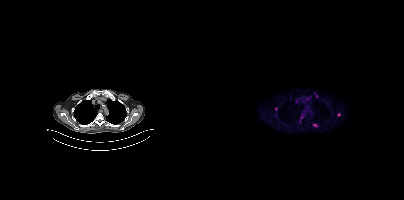
Technique: Two-panel axial: CT | PSMA PET, 18F-PSMA tracer. PET matrix 200×200, 4.1 mm in-plane voxel size.
Findings: Coordinates are pixels of the whole 404×200 image, on the PET (right) panel. (showing 6 of 8 foci) PSMA-avid tumor lesion bounding box (x0, y0)-(x1, y1): (313, 124)-(317, 126). Small PSMA-avid foci (2 to 4 PET voxels across) near (center x, center y): (338, 114) | (316, 96) | (301, 117) | (275, 108) | (307, 98).